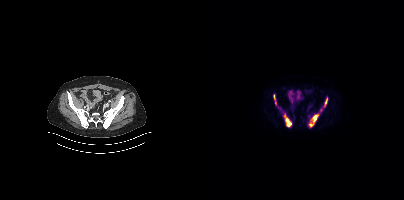
{"modality":"PSMA PET/CT","view":"axial","tracer":"18F","image_size":[404,200],"boxes_on":"pet_panel","coord_format":"x0,y0,x1,y1","lesion_bboxes":[[284,114,291,126],[309,115,317,126],[273,94,276,105],[324,98,327,106]]}